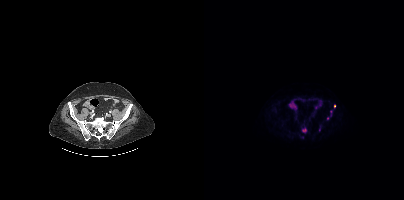
Paired axial CT (left) and PSMA PET (right), [18F]PSMA-1007 tracer. PET matrix 200×200, 4.1 mm in-plane voxel size. Only PSMA-avid lesion pieces thinner than 2 PET voxels on this slice (not listed).